Technique: Two-panel axial: CT | PSMA PET, [18F]PSMA-1007 tracer. acquired on Siemens Biograph mCT Flow 20. slice position z = 100 mm.
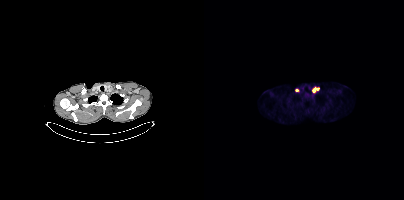
Findings: Coordinates are pixels of the whole 404×200 image, on the PET (right) panel. PSMA-avid tumor lesion bounding box (x0,y0,x1,y1): [313,87,318,92]. Small PSMA-avid focus (2 to 4 PET voxels across) near (center x, center y): (296, 90).